modality: PSMA PET/CT | tracer: 18F | view: axial
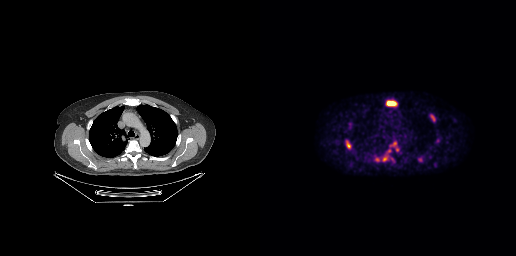
Coordinates are pixels of the whole 516×256 image, on the PET (right) panel. (showing 6 of 8 foci) PSMA-avid tumor lesion bounding boxes (x0, y0)-(x1, y1): (386, 100)-(396, 106) / (345, 140)-(351, 149) / (429, 114)-(435, 122). Small PSMA-avid foci (2 to 4 PET voxels across) near (center x, center y): (384, 159) / (420, 159) / (394, 143).